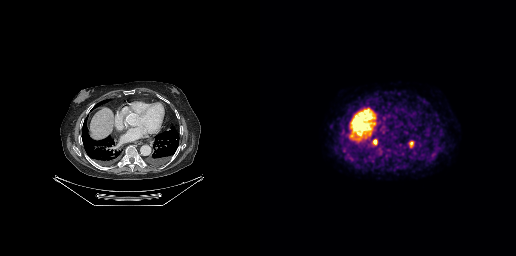
Coordinates are pixels of the whole 516×256 image, on the PET (right) panel. (showing 2 of 3 foci) PSMA-avid tumor lesion bounding boxes (x1, y1, x2, y2): x1=408 y1=140 x2=413 y2=146 | x1=373 y1=139 x2=377 y2=144.